Left: CT. Right: PSMA PET, same axial level, [18F]PSMA-1007 tracer. Acquired on Siemens Biograph mCT Flow 20. Slice 228 of 429. PET matrix 200×200, 4.1 mm in-plane voxel size.
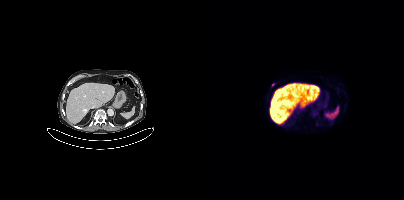
Coordinates are pixels of the whole 404×200 image, on the PET (right) panel. Small PSMA-avid focus (2 to 4 PET voxels across) near (center x, center y): (273, 85).